- Two-panel axial: CT | PSMA PET, 18F tracer
- slice 20 of 381
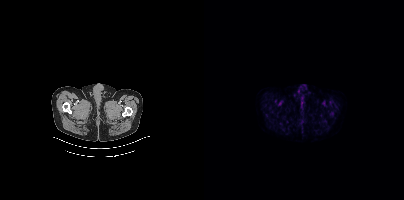
Findings: Negative for PSMA-avid disease on this slice.